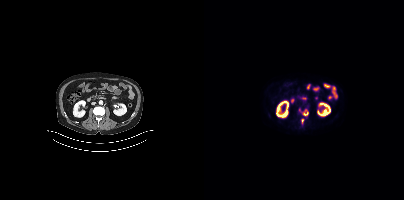
Coordinates are pixels of the whole 404×200 image, on the PET (right) panel. PSMA-avid tumor lesion bounding boxes (x1, y1, x2, y2): x1=303 y1=110 x2=308 y2=115; x1=301 y1=119 x2=303 y2=123.